modality: PSMA PET/CT | tracer: [68Ga]Ga-PSMA-11 | view: axial
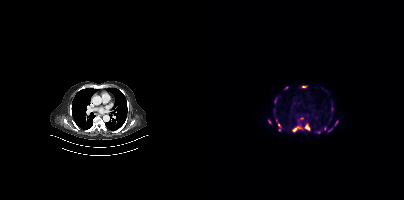
Coordinates are pixels of the whole 404×200 image, on the PET (right) panel. (showing 11 of 13 foci) PSMA-avid tumor lesion bounding boxes (x0,y0,x1,y1): [293,126,301,131]; [305,124,309,130]; [302,86,306,87]; [274,99,276,103]; [328,128,332,131]. Small PSMA-avid foci (2 to 4 PET voxels across) near (center x, center y): (279, 125); (269, 121); (325, 128); (301, 124); (336, 123); (279, 129).